Technique: Paired axial CT (left) and PSMA PET (right), [18F]PSMA-1007 tracer. slice position z = -930 mm.
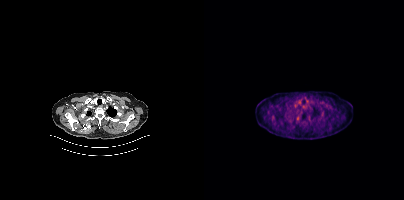
Findings: No tumor lesions annotated on this slice.